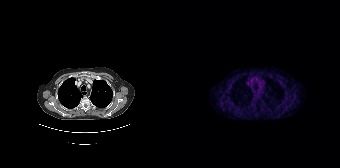
This slice has no annotated PSMA-avid lesion.